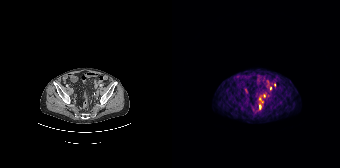
Two-panel axial: CT | PSMA PET, [68Ga]Ga-PSMA-11 tracer. Slice position z = -1474 mm. Coordinates are pixels of the whole 340×168 image, on the PET (right) panel. (showing 3 of 4 foci) Small PSMA-avid foci (2 to 4 PET voxels across) near (center x, center y): (264, 95) | (274, 85) | (270, 88).